- Two-panel axial: CT | PSMA PET, 68Ga tracer
- slice 164 of 165
- the face region was removed for patient privacy by blanking a rectangle over the head
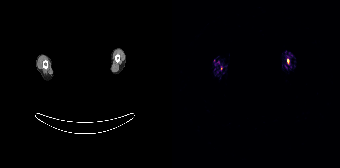
Findings: Coordinates are pixels of the whole 340×168 image, on the PET (right) panel. Small PSMA-avid focus (2 to 4 PET voxels across) near (center x, center y): (287, 60).